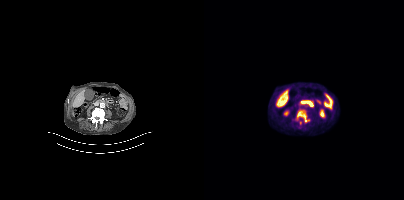
{"modality":"PSMA PET/CT","view":"axial","tracer":"18F-PSMA","image_size":[404,200],"boxes_on":"pet_panel","coord_format":"x0,y0,x1,y1","partial":true,"lesion_bboxes":[[294,116,308,125]]}